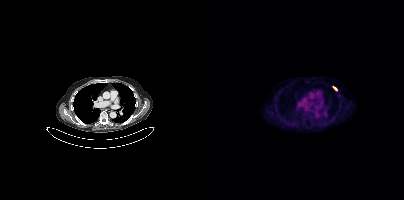
Coordinates are pixels of the whole 404×200 image, on the PET (right) panel. Small PSMA-avid focus (2 to 4 PET voxels across) near (center x, center y): (334, 88).